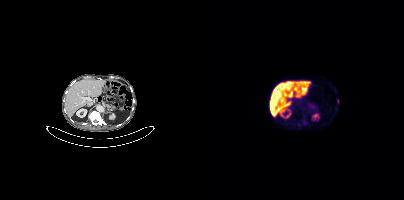
Findings: Coordinates are pixels of the whole 404×200 image, on the PET (right) panel. PSMA-avid tumor lesion bounding box (x0,y0,x1,y1): [303,120,306,124]. Small PSMA-avid focus (2 to 4 PET voxels across) near (center x, center y): (337, 101).
- Left: CT. Right: PSMA PET, same axial level, 18F-PSMA tracer
- acquired on Siemens Biograph mCT Flow 20
- slice position z = -740 mm